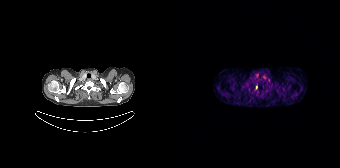
Coordinates are pixels of the whole 340×168 image, on the PET (right) panel. (showing 1 of 2 foci) Small PSMA-avid focus (2 to 4 PET voxels across) near (center x, center y): (256, 87).